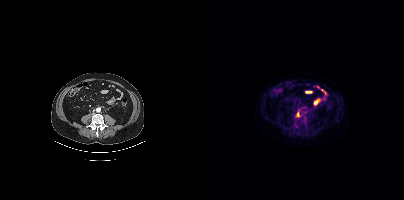
Technique: Paired axial CT (left) and PSMA PET (right), 18F-PSMA tracer. slice 176 of 448.
Findings: Coordinates are pixels of the whole 404×200 image, on the PET (right) panel. PSMA-avid tumor lesion bounding box (x0,y0,x1,y1): [296,112,299,116].